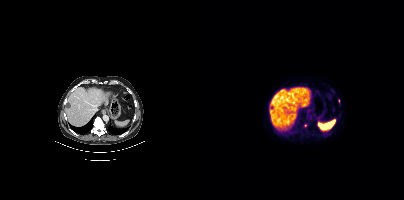
Findings: Coordinates are pixels of the whole 404×200 image, on the PET (right) panel. (showing 1 of 2 foci) Small PSMA-avid focus (2 to 4 PET voxels across) near (center x, center y): (305, 125).
Technique: Two-panel axial: CT | PSMA PET, 18F tracer. acquired on Siemens Biograph mCT Flow 20.